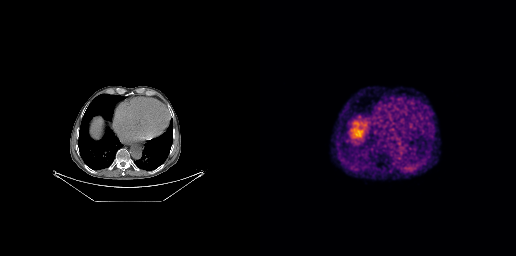
No PSMA-avid tumor lesions on this slice.